Paired axial CT (left) and PSMA PET (right), 68Ga tracer. Slice position z = -514 mm. PET matrix 256×256, 2.7 mm in-plane voxel size.
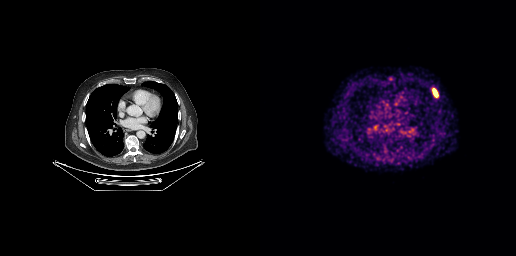
Coordinates are pixels of the whole 516×256 image, on the PET (right) panel. PSMA-avid tumor lesion bounding box (x0, y0)-(x1, y1): (433, 89)-(437, 96).